Paired axial CT (left) and PSMA PET (right), 68Ga tracer.
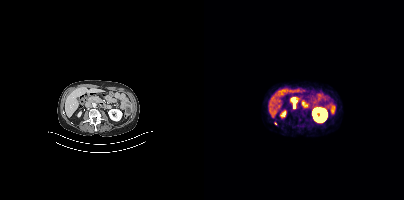
Coordinates are pixels of the whole 404×200 image, on the PET (right) panel. PSMA-avid tumor lesion bounding box (x1, y1, x2, y2): x1=293 y1=101 x2=296 y2=108. Small PSMA-avid focus (2 to 4 PET voxels across) near (center x, center y): (275, 123).